- Two-panel axial: CT | PSMA PET, 18F tracer
- PET matrix 200×200, 4.1 mm in-plane voxel size
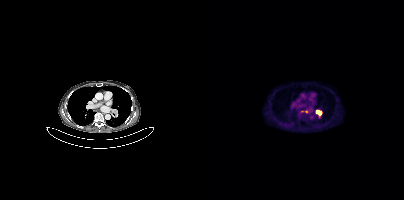
Findings: Coordinates are pixels of the whole 404×200 image, on the PET (right) panel. (showing 2 of 3 foci) PSMA-avid tumor lesion bounding box (x0, y0)-(x1, y1): (315, 110)-(322, 116). Small PSMA-avid focus (2 to 4 PET voxels across) near (center x, center y): (306, 111).